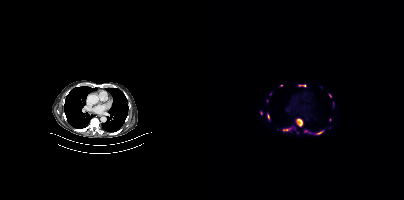
modality: PSMA PET/CT | tracer: [18F]PSMA-1007 | view: axial
Coordinates are pixels of the whole 404×200 image, on the PET (right) panel. (showing 12 of 14 foci) PSMA-avid tumor lesion bounding boxes (x0,y0,x1,y1): [296,119,302,126] [283,127,292,131] [298,84,306,87] [317,130,323,134] [267,113,269,119]. Small PSMA-avid foci (2 to 4 PET voxels across) near (center x, center y): (305, 131) (281, 85) (330, 95) (261, 112) (330, 119) (270, 93) (297, 132).